modality: PSMA PET/CT | tracer: 18F-PSMA | view: axial
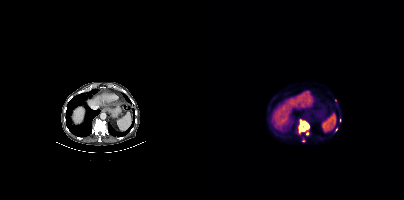
Coordinates are pixels of the whole 404×200 image, on the PET (right) panel. (showing 5 of 6 foci) PSMA-avid tumor lesion bounding box (x1, y1, x2, y2): x1=298 y1=119 x2=309 y2=134. Small PSMA-avid foci (2 to 4 PET voxels across) near (center x, center y): (307, 133); (335, 100); (336, 130); (303, 140).